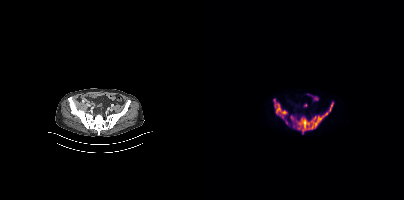
Coordinates are pixels of the whole 404×200 image, on the PET (right) panel. PSMA-avid tumor lesion bounding boxes (x0,y0,x1,y1): [290,102,333,133]; [274,99,287,118]. Small PSMA-avid foci (2 to 4 PET voxels across) near (center x, center y): (286, 122); (293, 126).
modality: PSMA PET/CT | tracer: [18F]PSMA-1007 | view: axial | PET matrix: 200×200